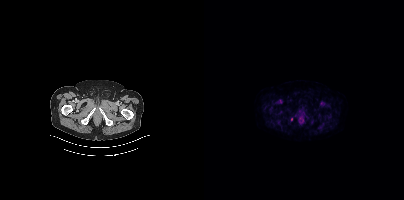
{"modality":"PSMA PET/CT","view":"axial","tracer":"[18F]PSMA-1007","image_size":[404,200],"boxes_on":"pet_panel","coord_format":"x0,y0,x1,y1","partial":true,"lesion_bboxes":[]}